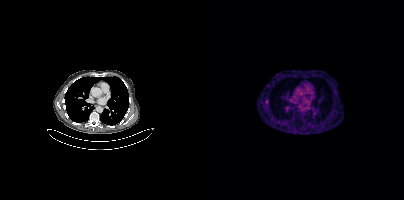
Coordinates are pixels of the whole 404×200 image, on the PET (right) panel. Small PSMA-avid focus (2 to 4 PET voxels across) near (center x, center y): (266, 101).